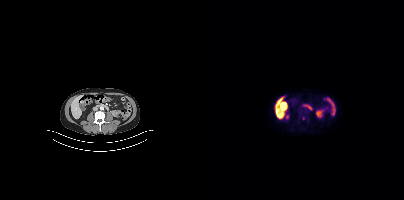
No PSMA-avid tumor lesions on this slice.